modality: PSMA PET/CT | tracer: 68Ga-PSMA | view: axial | PET matrix: 200×200
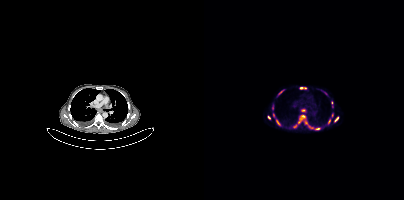
Coordinates are pixels of the whole 404×200 image, on the PET (right) panel. (showing 15 of 18 foci) PSMA-avid tumor lesion bounding boxes (x0,y0,x1,y1): [300,115,305,120] [307,124,314,129] [301,109,305,111] [294,122,299,127] [278,90,283,95] [335,117,338,121]. Small PSMA-avid foci (2 to 4 PET voxels across) near (center x, center y): (272, 107) (317, 128) (331, 102) (278, 122) (301, 87) (273, 115) (269, 117) (332, 115) (329, 121).